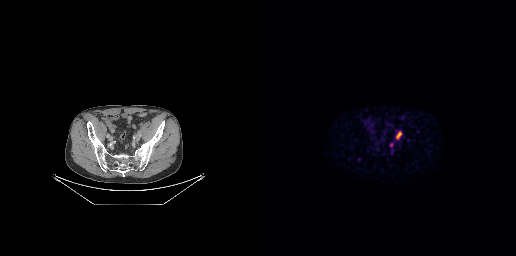
Coordinates are pixels of the whole 516×256 image, on the PET (right) panel. PSMA-avid tumor lesion bounding box (x0,y0,x1,y1): [396,131,401,139]. Small PSMA-avid foci (2 to 4 PET voxels across) near (center x, center y): (391, 144), (392, 149). Two-panel axial: CT | PSMA PET, [18F]PSMA-1007 tracer.